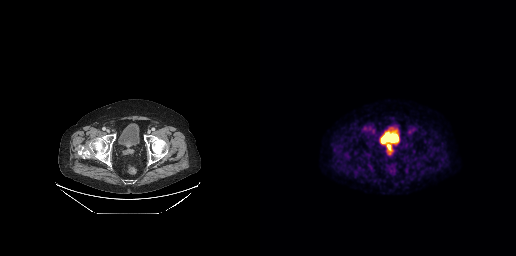
Coordinates are pixels of the whole 516×256 image, on the PET (right) panel. PSMA-avid tumor lesion bounding boxes:
| # | x0 | y0 | x1 | y1 |
|---|---|---|---|---|
| 1 | 387 | 144 | 391 | 150 |
Paired axial CT (left) and PSMA PET (right), [18F]PSMA-1007 tracer.